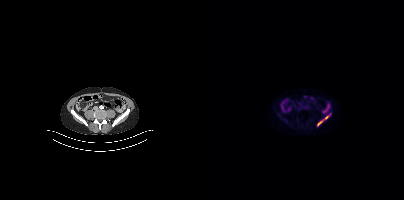
{"modality":"PSMA PET/CT","view":"axial","tracer":"18F-PSMA","image_size":[404,200],"boxes_on":"pet_panel","coord_format":"x0,y0,x1,y1","lesion_bboxes":[[317,114,330,125]]}